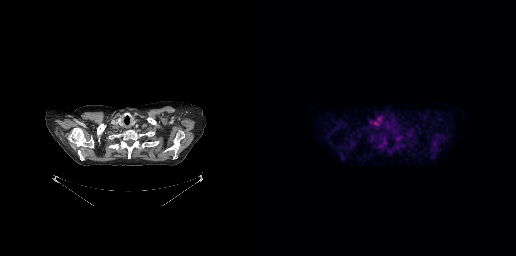
Coordinates are pixels of the whole 516×256 image, on the PET (right) panel. PSMA-avid tumor lesion bounding box (x1, y1, x2, y2): x1=374 y1=122 x2=378 y2=125. Small PSMA-avid focus (2 to 4 PET voxels across) near (center x, center y): (379, 119).